- Two-panel axial: CT | PSMA PET, 18F tracer
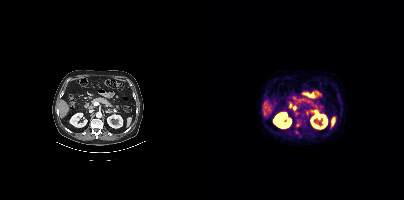
Findings: Coordinates are pixels of the whole 404×200 image, on the PET (right) panel. Small PSMA-avid foci (2 to 4 PET voxels across) near (center x, center y): (296, 131), (298, 125), (296, 113).